The face region was removed for patient privacy by blanking a rectangle over the head.
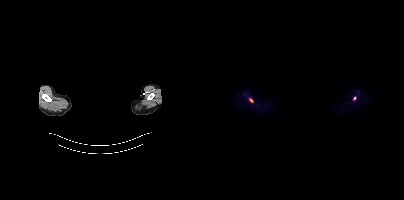
Coordinates are pixels of the whole 404×200 image, on the PET (right) panel. PSMA-avid tumor lesion bounding box (x0, y0)-(x1, y1): (249, 98)-(252, 102). Small PSMA-avid focus (2 to 4 PET voxels across) near (center x, center y): (354, 98).